modality: PSMA PET/CT | tracer: [18F]PSMA-1007 | view: axial | PET matrix: 256×256
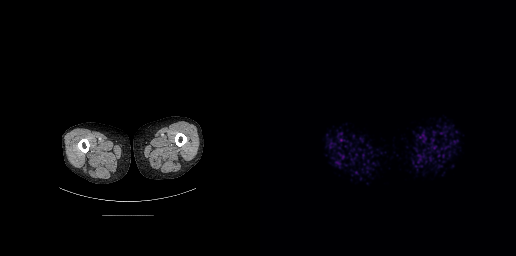
Negative for PSMA-avid disease on this slice.